Left: CT. Right: PSMA PET, same axial level, 18F tracer. Slice position z = -135 mm. PET matrix 256×256, 2.7 mm in-plane voxel size.
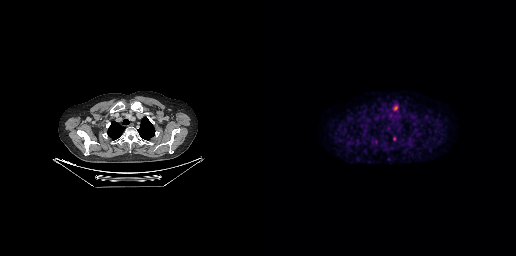
Coordinates are pixels of the whole 516×256 image, on the PET (right) panel. (showing 1 of 2 foci) PSMA-avid tumor lesion bounding box (x0,y0,x1,y1): [393,106,397,110].